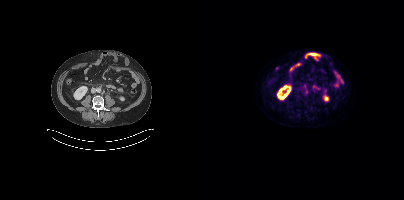
- Two-panel axial: CT | PSMA PET, 18F tracer
- acquired on Siemens Biograph mCT Flow 20
- PET matrix 200×200, 4.1 mm in-plane voxel size
Findings: Coordinates are pixels of the whole 404×200 image, on the PET (right) panel. PSMA-avid tumor lesion bounding box (x0,y0,x1,y1): [305,90,308,95].